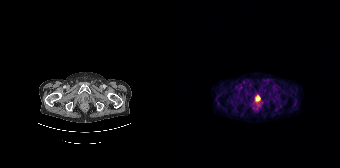
No tumor lesions annotated on this slice.